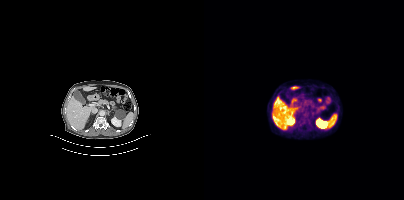
No PSMA-avid tumor lesions on this slice.